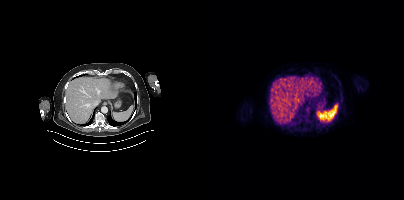
This slice has no annotated PSMA-avid lesion.
modality: PSMA PET/CT | tracer: [68Ga]Ga-PSMA-11 | view: axial